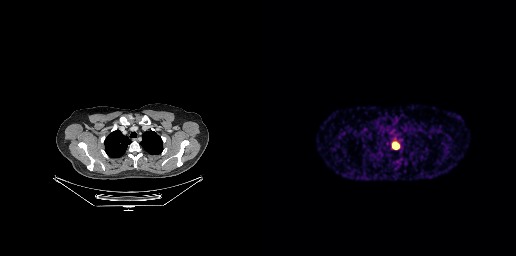
{"modality":"PSMA PET/CT","view":"axial","tracer":"68Ga-PSMA","image_size":[516,256],"boxes_on":"pet_panel","coord_format":"x0,y0,x1,y1","lesion_bboxes":[[392,142,399,149]]}